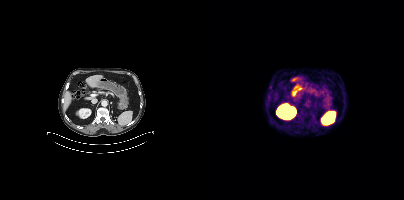
This slice has no annotated PSMA-avid lesion.